de-identification: head region blanked (face removed) | modality: PSMA PET/CT | tracer: 18F | view: axial
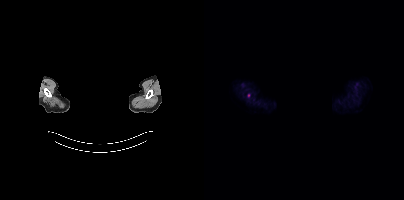
Coordinates are pixels of the whole 404×200 image, on the PET (right) panel. Small PSMA-avid focus (2 to 4 PET voxels across) near (center x, center y): (248, 95).